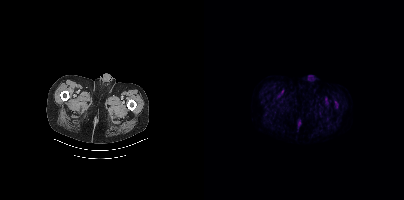
- Paired axial CT (left) and PSMA PET (right), [18F]PSMA-1007 tracer
- PET matrix 200×200, 4.1 mm in-plane voxel size
Findings: Only PSMA-avid lesion pieces thinner than 2 PET voxels on this slice (not listed).